Left: CT. Right: PSMA PET, same axial level, [18F]PSMA-1007 tracer. Slice 324 of 403. PET matrix 200×200, 4.1 mm in-plane voxel size.
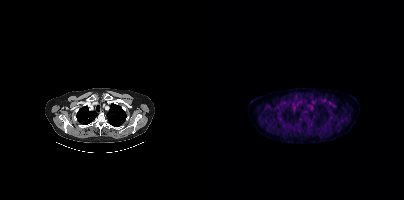
Negative for PSMA-avid disease on this slice.